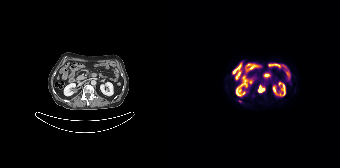
Technique: Left: CT. Right: PSMA PET, same axial level, 18F-PSMA tracer. slice position z = -1336 mm. PET matrix 168×168, 4.1 mm in-plane voxel size.
Findings: Coordinates are pixels of the whole 340×168 image, on the PET (right) panel. (showing 1 of 2 foci) PSMA-avid tumor lesion bounding box (x0,y0,x1,y1): [258,87,264,92].